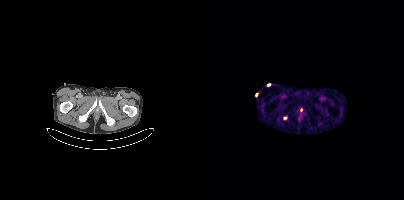
Coordinates are pixels of the whole 404×200 image, on the PET (right) panel. Small PSMA-avid focus (2 to 4 PET voxels across) near (center x, center y): (284, 118).